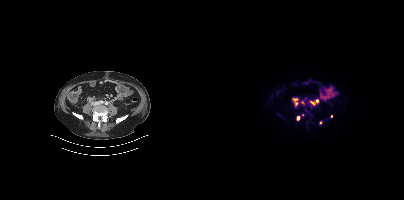
{"modality":"PSMA PET/CT","view":"axial","tracer":"[18F]PSMA-1007","image_size":[404,200],"boxes_on":"pet_panel","coord_format":"x0,y0,x1,y1","partial":true,"lesion_bboxes":[[293,98,297,105],[297,116,299,120],[310,101,314,104]],"small_foci_centers":[[302,102],[317,101],[331,116]]}